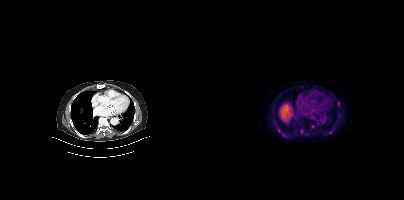
Technique: Two-panel axial: CT | PSMA PET, [18F]PSMA-1007 tracer. slice 265 of 407.
Findings: Coordinates are pixels of the whole 404×200 image, on the PET (right) panel. (showing 5 of 7 foci) Small PSMA-avid foci (2 to 4 PET voxels across) near (center x, center y): (312, 126); (330, 132); (286, 136); (301, 131); (301, 87).